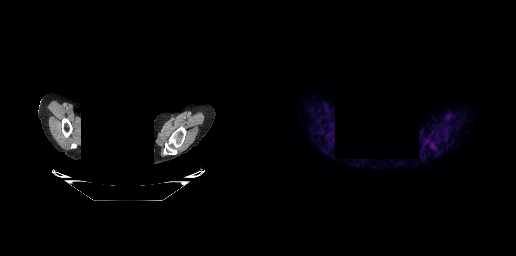
Negative for PSMA-avid disease on this slice.
Facial anatomy redacted by setting a rectangular region of the head to black.